Any black rectangle over the head is a privacy mask, not anatomy. Two-panel axial: CT | PSMA PET, [18F]PSMA-1007 tracer. PET matrix 200×200, 4.1 mm in-plane voxel size.
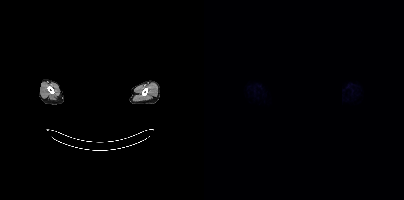
This slice has no annotated PSMA-avid lesion.